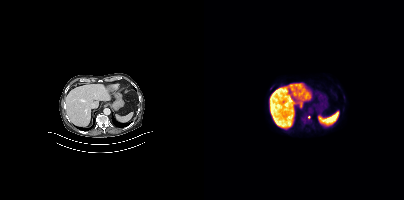
modality: PSMA PET/CT | tracer: 18F-PSMA | view: axial
Only PSMA-avid lesion pieces thinner than 2 PET voxels on this slice (not listed).